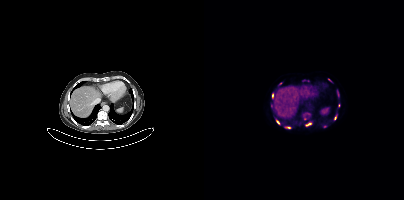
Coordinates are pixels of the whole 404×200 image, on the PET (right) panel. (showing 9 of 12 foci) PSMA-avid tumor lesion bounding boxes (x0, y0)-(x1, y1): (306, 122)-(311, 125) / (276, 120)-(279, 124) / (272, 93)-(273, 97) / (337, 91)-(338, 95). Small PSMA-avid foci (2 to 4 PET voxels across) near (center x, center y): (324, 126) / (335, 117) / (288, 127) / (280, 83) / (328, 79).